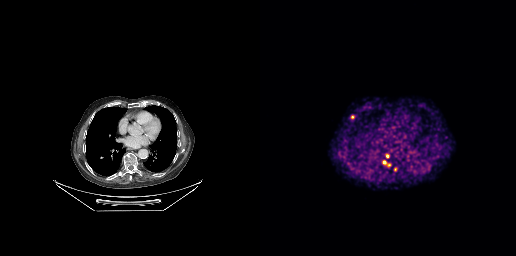
- Two-panel axial: CT | PSMA PET, 68Ga-PSMA tracer
- acquired on GE Discovery 690
- PET matrix 256×256, 2.7 mm in-plane voxel size
Findings: Coordinates are pixels of the whole 516×256 image, on the PET (right) panel. PSMA-avid tumor lesion bounding box (x1, y1, x2, y2): x1=382 y1=160 x2=390 y2=166. Small PSMA-avid foci (2 to 4 PET voxels across) near (center x, center y): (387, 155) | (352, 116) | (395, 169).